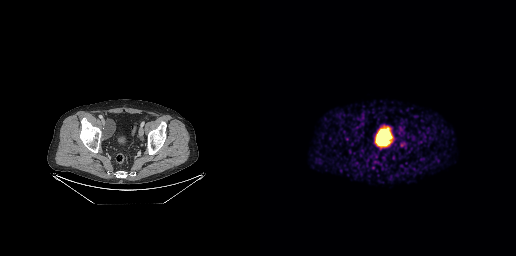
Coordinates are pixels of the whole 516×256 image, on the PET (right) panel. Small PSMA-avid focus (2 to 4 PET voxels across) near (center x, center y): (401, 144).
modality: PSMA PET/CT | tracer: 68Ga | view: axial | PET matrix: 256×256